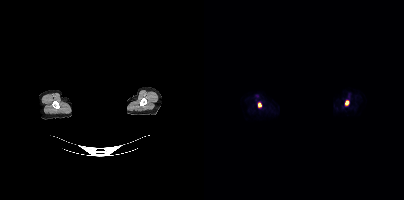
{"modality":"PSMA PET/CT","view":"axial","tracer":"18F-PSMA","image_size":[404,200],"boxes_on":"pet_panel","coord_format":"x0,y0,x1,y1","redaction":"privacy mask over head","lesion_bboxes":[[345,100,348,105],[258,102,261,107]]}